Paired axial CT (left) and PSMA PET (right), 18F-PSMA tracer. Acquired on GE Discovery 690. Slice position z = -60 mm. Head region blanked for anonymization (face removed).
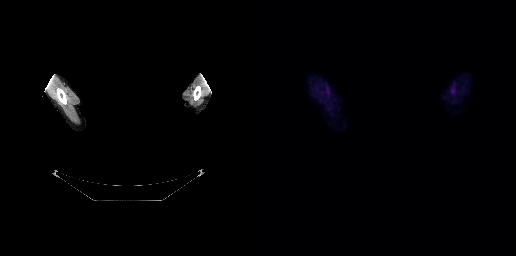
No PSMA-avid tumor lesions on this slice.